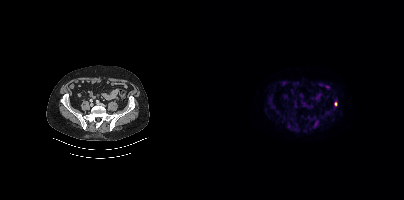
{"modality":"PSMA PET/CT","view":"axial","tracer":"[18F]PSMA-1007","image_size":[404,200],"boxes_on":"pet_panel","coord_format":"x0,y0,x1,y1","partial":true,"lesion_bboxes":[[266,99,274,108],[326,109,331,115],[313,119,318,127]],"small_foci_centers":[[333,97],[336,103],[277,111]]}